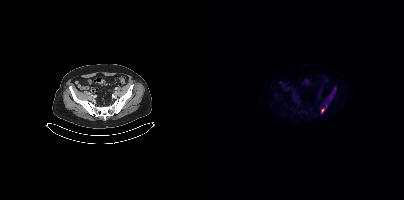
modality: PSMA PET/CT | tracer: 18F-PSMA | view: axial
Coordinates are pixels of the whole 404×200 image, on the PET (right) panel. (showing 1 of 2 foci) PSMA-avid tumor lesion bounding box (x0,y0,x1,y1): [321,108,324,113].